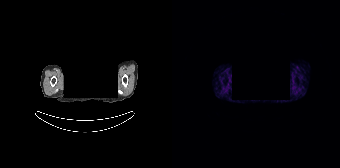
- Two-panel axial: CT | PSMA PET, [68Ga]Ga-PSMA-11 tracer
- PET matrix 168×168, 4.1 mm in-plane voxel size
- head region blanked for anonymization (face removed)
Findings: Negative for PSMA-avid disease on this slice.